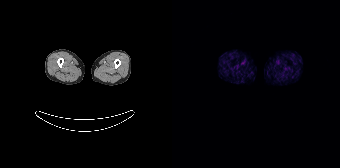
Negative for PSMA-avid disease on this slice.